Left: CT. Right: PSMA PET, same axial level, 18F-PSMA tracer. Slice position z = -1334 mm.
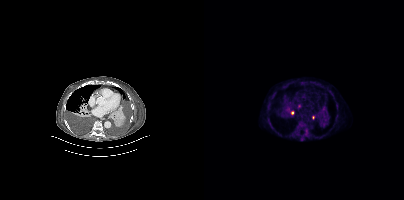
Coordinates are pixels of the whole 404×200 image, on the PET (right) panel. PSMA-avid tumor lesion bounding boxes (partial; 1 more focus not listed):
| # | x0 | y0 | x1 | y1 |
|---|---|---|---|---|
| 1 | 300 | 124 | 304 | 128 |
| 2 | 305 | 130 | 307 | 135 |
Small PSMA-avid foci (2 to 4 PET voxels across) near (center x, center y): (301, 139); (299, 106); (292, 113); (313, 117).